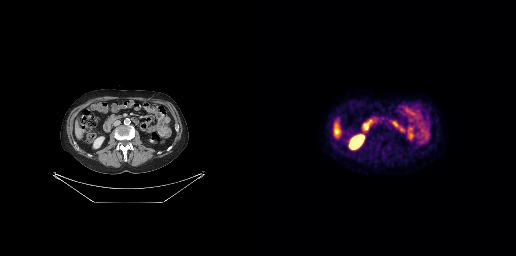
modality: PSMA PET/CT | tracer: [18F]PSMA-1007 | view: axial
No PSMA-avid tumor lesions on this slice.